modality: PSMA PET/CT | tracer: 18F-PSMA | view: axial | PET matrix: 200×200
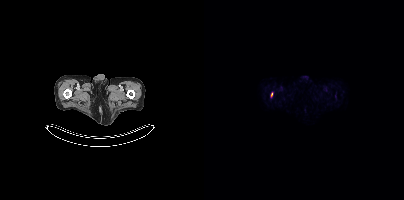
Coordinates are pixels of the whole 404×200 image, on the PET (right) panel. Small PSMA-avid focus (2 to 4 PET voxels across) near (center x, center y): (271, 94).